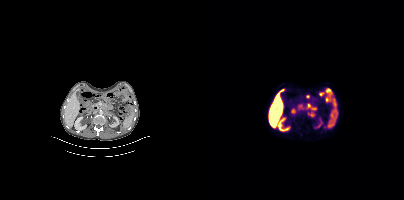
Technique: Paired axial CT (left) and PSMA PET (right), 18F-PSMA tracer. acquired on Siemens Biograph mCT Flow 20. slice position z = -1302 mm.
Findings: Coordinates are pixels of the whole 404×200 image, on the PET (right) panel. PSMA-avid tumor lesion bounding box (x0,y0,x1,y1): [308,108,315,117]. Small PSMA-avid focus (2 to 4 PET voxels across) near (center x, center y): (309, 105).